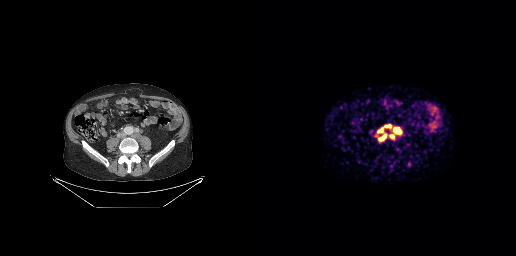
Left: CT. Right: PSMA PET, same axial level, [68Ga]Ga-PSMA-11 tracer. Slice position z = -668 mm.
Coordinates are pixels of the whole 516×256 image, on the PET (right) panel. PSMA-avid tumor lesion bounding boxes:
| # | x0 | y0 | x1 | y1 |
|---|---|---|---|---|
| 1 | 377 | 124 | 391 | 133 |
| 2 | 379 | 134 | 386 | 140 |
| 3 | 394 | 128 | 399 | 132 |
Small PSMA-avid focus (2 to 4 PET voxels across) near (center x, center y): (391, 136).